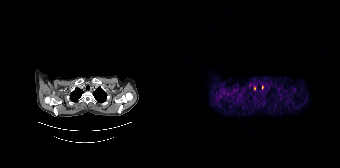
Findings: Coordinates are pixels of the whole 340×168 image, on the PET (right) panel. Small PSMA-avid foci (2 to 4 PET voxels across) near (center x, center y): (262, 87); (254, 88).
Technique: Paired axial CT (left) and PSMA PET (right), [68Ga]Ga-PSMA-11 tracer. acquired on Siemens Biograph 64-4R TruePoint. slice position z = -264 mm. PET matrix 168×168, 4.1 mm in-plane voxel size.